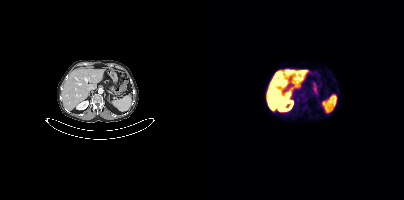
{"modality":"PSMA PET/CT","view":"axial","tracer":"18F","image_size":[404,200],"boxes_on":"pet_panel","coord_format":"x0,y0,x1,y1","psma_avid_lesions":false}